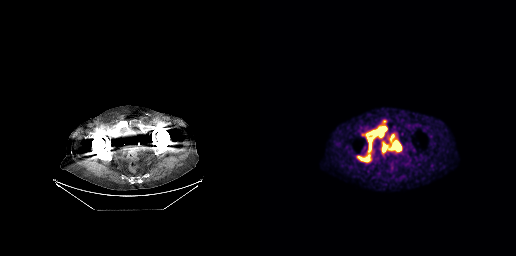
Coordinates are pixels of the whole 516×256 image, on the PET (right) panel. PSMA-avid tumor lesion bounding boxes (x0,y0,x1,y1): [366,126,386,151] [358,154,370,161].
modality: PSMA PET/CT | tracer: 18F-PSMA | view: axial | PET matrix: 256×256